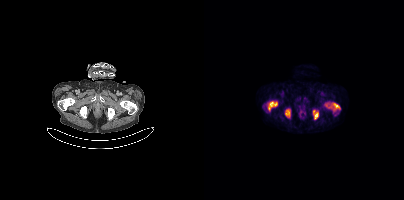
Coordinates are pixels of the whole 404×200 image, on the PET (right) panel. PSMA-avid tumor lesion bounding boxes (x1, y1, x2, y2): x1=326 y1=103 x2=340 y2=110 / x1=268 y1=102 x2=277 y2=109 / x1=313 y1=110 x2=318 y2=119 / x1=285 y1=109 x2=290 y2=116.